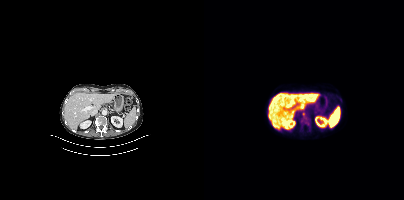
Coordinates are pixels of the whole 404×200 image, on the PET (right) panel. Small PSMA-avid focus (2 to 4 PET voxels across) near (center x, center y): (303, 113).
modality: PSMA PET/CT | tracer: [18F]PSMA-1007 | view: axial | PET matrix: 200×200